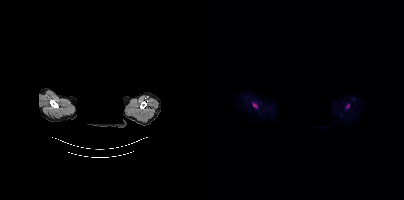
Technique: Paired axial CT (left) and PSMA PET (right), 18F-PSMA tracer. acquired on Siemens Biograph mCT Flow 20.
Note: Head region blanked for anonymization (face removed).
Findings: Coordinates are pixels of the whole 404×200 image, on the PET (right) panel. PSMA-avid tumor lesion bounding box (x0,y0,x1,y1): [252,102,257,107]. Small PSMA-avid focus (2 to 4 PET voxels across) near (center x, center y): (347, 105).